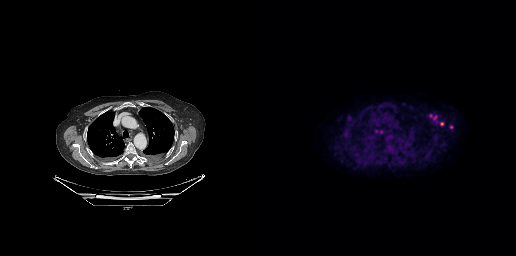
Technique: Left: CT. Right: PSMA PET, same axial level, 18F-PSMA tracer.
Findings: Coordinates are pixels of the whole 516×256 image, on the PET (right) panel. (showing 7 of 8 foci) PSMA-avid tumor lesion bounding boxes (x1, y1, x2, y2): x1=348 y1=116 x2=350 y2=120 / x1=357 y1=160 x2=361 y2=163. Small PSMA-avid foci (2 to 4 PET voxels across) near (center x, center y): (451, 126) / (434, 117) / (441, 123) / (381, 132) / (430, 115).